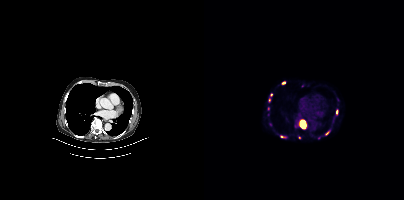
modality: PSMA PET/CT | tracer: 68Ga | view: axial
Coordinates are pixels of the whole 404×200 image, on the PET (right) panel. (showing 6 of 8 foci) PSMA-avid tumor lesion bounding boxes (x0, y0)-(x1, y1): (300, 120)-(305, 128); (325, 131)-(329, 135); (280, 135)-(285, 137). Small PSMA-avid foci (2 to 4 PET voxels across) near (center x, center y): (336, 111); (283, 82); (299, 137).